Left: CT. Right: PSMA PET, same axial level, 18F tracer. Acquired on Siemens Biograph mCT Flow 20.
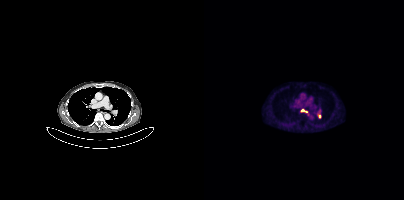
Coordinates are pixels of the whole 404×200 image, on the PET (right) panel. PSMA-avid tumor lesion bounding boxes (x0,y0,x1,y1): [300,108,309,114]; [318,114,320,118].